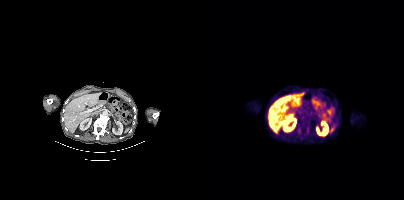
No PSMA-avid tumor lesions on this slice.